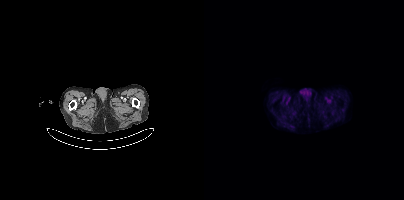
- Paired axial CT (left) and PSMA PET (right), 18F-PSMA tracer
Findings: No tumor lesions annotated on this slice.